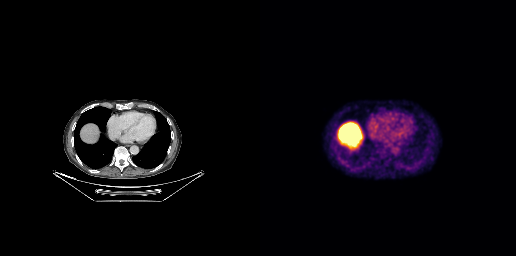
This slice has no annotated PSMA-avid lesion.
modality: PSMA PET/CT | tracer: 18F-PSMA | view: axial